Technique: Two-panel axial: CT | PSMA PET, 18F-PSMA tracer. PET matrix 200×200, 4.1 mm in-plane voxel size.
Note: The face region was removed for patient privacy by blanking a rectangle over the head.
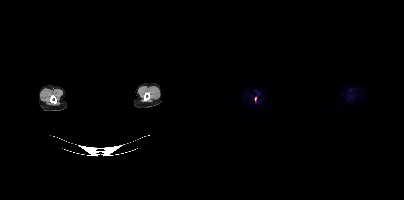
Findings: Negative for PSMA-avid disease on this slice.